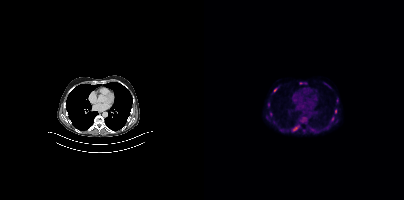
{"image_size":[404,200],"boxes_on":"pet_panel","coord_format":"x0,y0,x1,y1","lesion_bboxes":[[292,125,299,131],[300,117,306,122],[299,82,307,84],[273,88,277,92],[331,117,334,121],[335,109,336,113]],"small_foci_centers":[[268,104]],"modality":"PSMA PET/CT","view":"axial","tracer":"18F"}